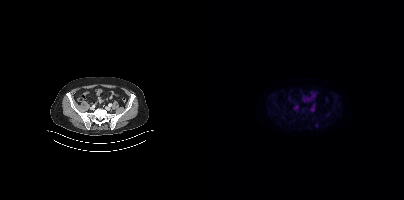
Coordinates are pixels of the whole 404×200 image, on the PET (right) panel. Small PSMA-avid focus (2 to 4 PET voxels across) near (center x, center y): (317, 125). Paired axial CT (left) and PSMA PET (right), 18F-PSMA tracer. PET matrix 200×200, 4.1 mm in-plane voxel size.